Two-panel axial: CT | PSMA PET, [18F]PSMA-1007 tracer. Face de-identified by blanking a block of the head.
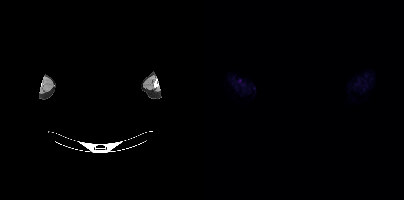
No PSMA-avid tumor lesions on this slice.